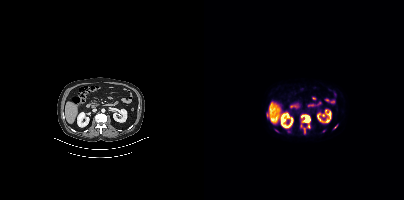
Left: CT. Right: PSMA PET, same axial level, [18F]PSMA-1007 tracer. Slice 155 of 367.
Coordinates are pixels of the whole 404×200 image, on the PET (right) panel. PSMA-avid tumor lesion bounding boxes (partial; 3 more foci not listed):
| # | x0 | y0 | x1 | y1 |
|---|---|---|---|---|
| 1 | 301 | 115 | 310 | 122 |
| 2 | 304 | 129 | 305 | 133 |
Small PSMA-avid focus (2 to 4 PET voxels across) near (center x, center y): (267, 114).